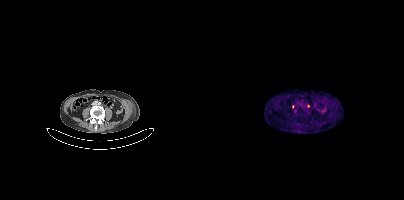
Technique: Two-panel axial: CT | PSMA PET, 68Ga-PSMA tracer.
Findings: No PSMA-avid tumor lesions on this slice.